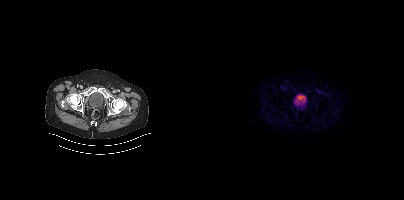
{"modality":"PSMA PET/CT","view":"axial","tracer":"[18F]PSMA-1007","image_size":[404,200],"boxes_on":"pet_panel","coord_format":"x0,y0,x1,y1","psma_avid_lesions":false}